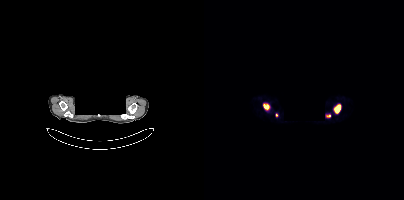
Coordinates are pixels of the whole 404×200 image, on the PET (right) panel. PSMA-avid tumor lesion bounding boxes (x1, y1, x2, y2): x1=334 y1=104 x2=340 y2=113 / x1=263 y1=104 x2=269 y2=109 / x1=326 y1=114 x2=330 y2=117. Small PSMA-avid focus (2 to 4 PET voxels across) near (center x, center y): (276, 115). The face region was removed for patient privacy by blanking a rectangle over the head. Paired axial CT (left) and PSMA PET (right), 68Ga tracer. Slice 341 of 393. PET matrix 200×200, 4.1 mm in-plane voxel size.